Two-panel axial: CT | PSMA PET, 18F-PSMA tracer. Acquired on Siemens Biograph mCT Flow 20.
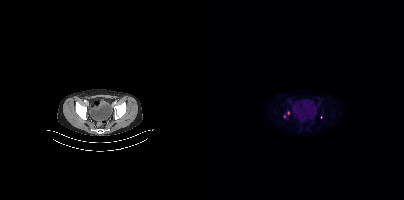
Coordinates are pixels of the whole 404×200 image, on the PET (right) panel. (showing 1 of 3 foci) Small PSMA-avid focus (2 to 4 PET voxels across) near (center x, center y): (288, 112).